Paired axial CT (left) and PSMA PET (right), 18F tracer. Acquired on Siemens Biograph mCT Flow 20.
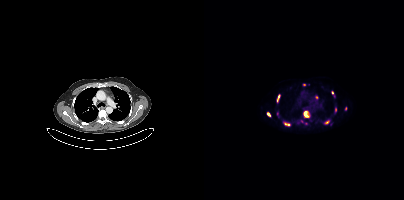
Coordinates are pixels of the whole 404×200 image, on the PET (right) panel. (showing 12 of 13 foci) PSMA-avid tumor lesion bounding boxes (x0,y0,x1,y1): [304,112,310,117]; [324,120,329,124]; [277,95,279,102]; [267,112,270,116]; [285,123,289,125]; [335,108,336,112]; [277,112,278,116]. Small PSMA-avid foci (2 to 4 PET voxels across) near (center x, center y): (346, 108); (316, 97); (304, 84); (332, 92); (305, 123).